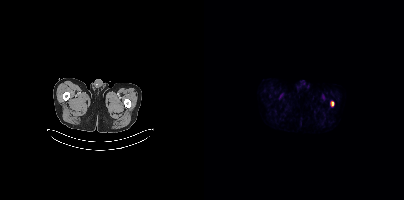
modality: PSMA PET/CT | tracer: 18F | view: axial | PET matrix: 200×200
Coordinates are pixels of the whole 404×200 image, on the PET (right) panel. PSMA-avid tumor lesion bounding box (x0,y0,x1,y1): [331,101,334,106].